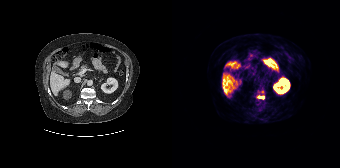
Findings: Coordinates are pixels of the whole 340×168 image, on the PET (right) panel. PSMA-avid tumor lesion bounding box (x1, y1, x2, y2): x1=257 y1=95 x2=264 y2=99.
Technique: Left: CT. Right: PSMA PET, same axial level, 68Ga tracer. acquired on Siemens Biograph 64-4R TruePoint. slice position z = -1204 mm.